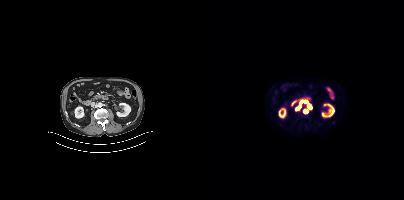
Left: CT. Right: PSMA PET, same axial level, 18F tracer. Acquired on Siemens Biograph mCT Flow 20. Slice position z = -1180 mm. Coordinates are pixels of the whole 404×200 image, on the PET (right) panel. PSMA-avid tumor lesion bounding boxes (x0,y0,x1,y1): [295,101,302,110] [305,104,311,108]. Small PSMA-avid foci (2 to 4 PET voxels across) near (center x, center y): (305, 111) (305, 101).